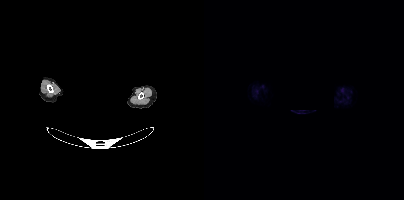
Face de-identified by blanking a block of the head. Left: CT. Right: PSMA PET, same axial level, 18F-PSMA tracer. Acquired on Siemens Biograph mCT Flow 20. No tumor lesions annotated on this slice.